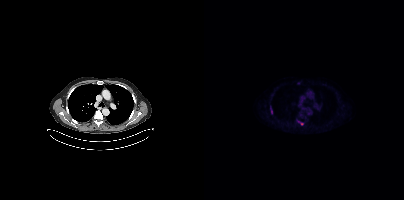
Coordinates are pixels of the whole 404×200 image, on the PET (right) panel. PSMA-avid tumor lesion bounding boxes (x1, y1, x2, y2): x1=298 y1=121 x2=303 y2=125 | x1=270 y1=108 x2=272 y2=113.